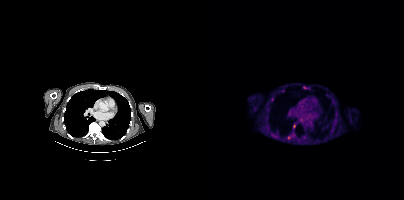
Findings: Coordinates are pixels of the whole 404×200 image, on the PET (right) panel. (showing 5 of 6 foci) PSMA-avid tumor lesion bounding box (x1, y1, x2, y2): x1=303 y1=86 x2=307 y2=89. Small PSMA-avid foci (2 to 4 PET voxels across) near (center x, center y): (272, 99) | (305, 137) | (288, 137) | (282, 90).
- Left: CT. Right: PSMA PET, same axial level, [18F]PSMA-1007 tracer
- acquired on Siemens Biograph mCT Flow 20
- PET matrix 200×200, 4.1 mm in-plane voxel size